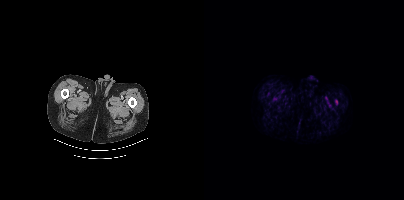
{"modality":"PSMA PET/CT","view":"axial","tracer":"18F","image_size":[404,200],"boxes_on":"pet_panel","coord_format":"x0,y0,x1,y1","lesion_bboxes":[],"small_foci_centers":[[336,101]]}